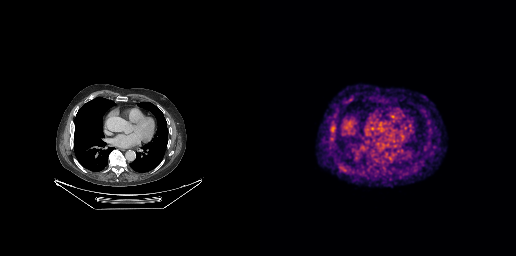
- Paired axial CT (left) and PSMA PET (right), 18F-PSMA tracer
Findings: Coordinates are pixels of the whole 516×256 image, on the PET (right) panel. PSMA-avid tumor lesion bounding boxes (x0, y0)-(x1, y1): (339, 166)-(345, 171); (331, 121)-(335, 126).